Technique: Two-panel axial: CT | PSMA PET, 18F-PSMA tracer. slice 334 of 371.
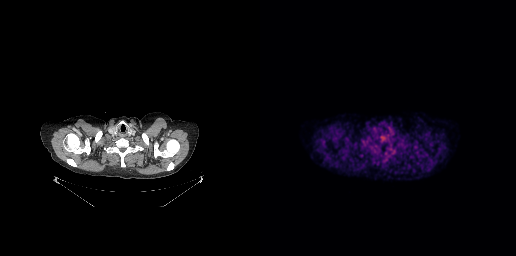
Findings: Negative for PSMA-avid disease on this slice.